Left: CT. Right: PSMA PET, same axial level, 18F-PSMA tracer. Slice position z = -620 mm.
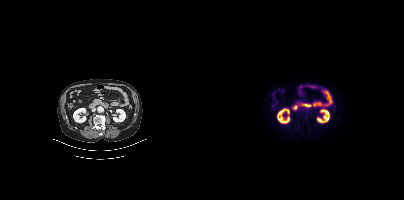
Negative for PSMA-avid disease on this slice.